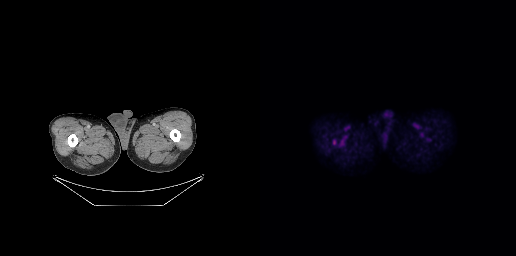
This slice has no annotated PSMA-avid lesion.